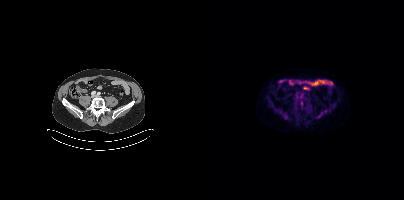
No tumor lesions annotated on this slice.